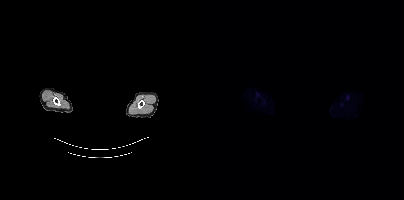
No tumor lesions annotated on this slice.
Any black rectangle over the head is a privacy mask, not anatomy.